modality: PSMA PET/CT | tracer: [18F]PSMA-1007 | view: axial
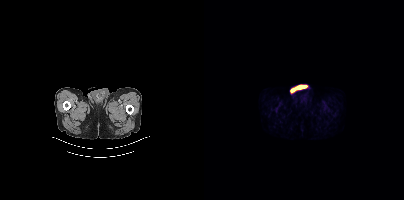
This slice has no annotated PSMA-avid lesion.